- Paired axial CT (left) and PSMA PET (right), 18F-PSMA tracer
- slice position z = 70 mm
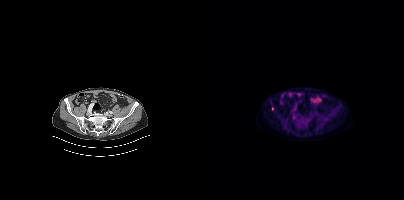
Findings: Coordinates are pixels of the whole 404×200 image, on the PET (right) panel. (showing 1 of 2 foci) Small PSMA-avid focus (2 to 4 PET voxels across) near (center x, center y): (272, 108).